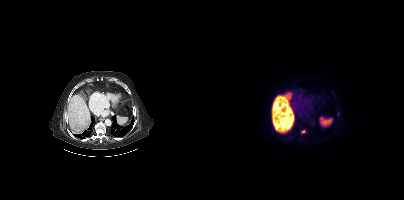
- Paired axial CT (left) and PSMA PET (right), [18F]PSMA-1007 tracer
- acquired on Siemens Biograph mCT Flow 20
Findings: Coordinates are pixels of the whole 404×200 image, on the PET (right) panel. PSMA-avid tumor lesion bounding box (x1, y1, x2, y2): x1=301 y1=130 x2=305 y2=133. Small PSMA-avid focus (2 to 4 PET voxels across) near (center x, center y): (338, 114).